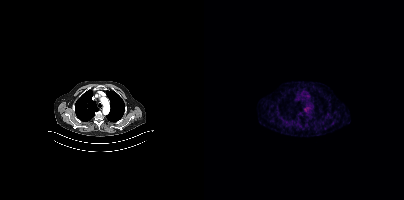
Left: CT. Right: PSMA PET, same axial level, 68Ga-PSMA tracer. Slice position z = -1036 mm. PET matrix 200×200, 4.1 mm in-plane voxel size. This slice has no annotated PSMA-avid lesion.